- Two-panel axial: CT | PSMA PET, [18F]PSMA-1007 tracer
- PET matrix 200×200, 4.1 mm in-plane voxel size
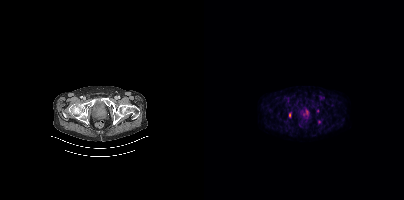
Findings: Coordinates are pixels of the whole 404×200 image, on the PET (right) panel. PSMA-avid tumor lesion bounding box (x0,y0,x1,y1): [289,113,290,117]. Small PSMA-avid foci (2 to 4 PET voxels across) near (center x, center y): (319, 121) (317, 110).